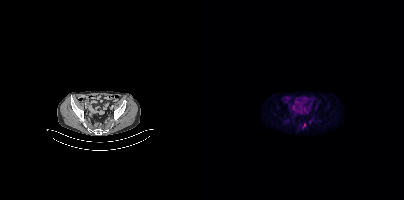
Findings: Coordinates are pixels of the whole 404×200 image, on the PET (right) panel. PSMA-avid tumor lesion bounding box (x1, y1, x2, y2): x1=302 y1=124 x2=305 y2=128. Small PSMA-avid focus (2 to 4 PET voxels across) near (center x, center y): (310, 121).
Technique: Left: CT. Right: PSMA PET, same axial level, [18F]PSMA-1007 tracer. acquired on Siemens Biograph mCT Flow 20. slice 83 of 423. PET matrix 200×200, 4.1 mm in-plane voxel size.